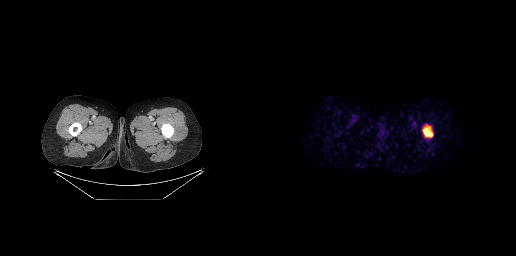
Coordinates are pixels of the whole 516×256 image, on the PET (right) panel. PSMA-avid tumor lesion bounding box (x1, y1, x2, y2): x1=423 y1=125 x2=432 y2=137.